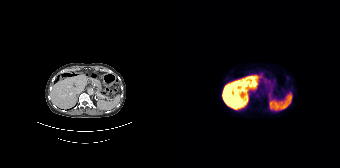
modality: PSMA PET/CT | tracer: 18F | view: axial
No PSMA-avid tumor lesions on this slice.